- Left: CT. Right: PSMA PET, same axial level, 18F tracer
- slice position z = 408 mm
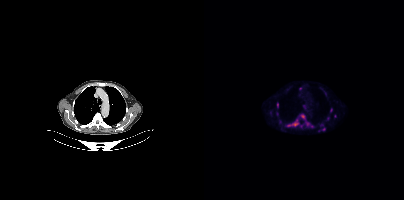
Findings: Coordinates are pixels of the whole 404×200 image, on the PET (right) panel. (showing 9 of 13 foci) PSMA-avid tumor lesion bounding boxes (x0, y0)-(x1, y1): (287, 119)-(299, 126); (300, 114)-(305, 119); (276, 103)-(278, 108). Small PSMA-avid foci (2 to 4 PET voxels across) near (center x, center y): (307, 123); (331, 110); (324, 129); (277, 113); (270, 112); (311, 126).